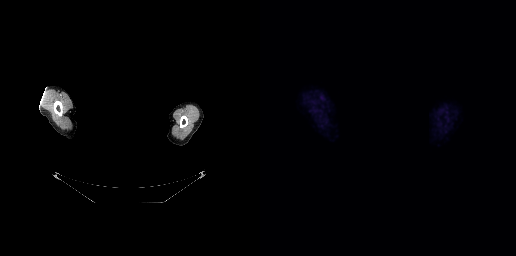
A rectangle over the head was blacked out to remove identifiable facial features.
This slice has no annotated PSMA-avid lesion.